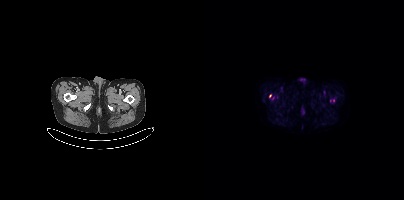
Coordinates are pixels of the whole 404×200 image, on the PET (right) panel. Small PSMA-avid foci (2 to 4 PET voxels across) near (center x, center y): (270, 96) (333, 100).